Technique: Left: CT. Right: PSMA PET, same axial level, [18F]PSMA-1007 tracer. acquired on Siemens Biograph mCT Flow 20. slice 165 of 395. PET matrix 200×200, 4.1 mm in-plane voxel size.
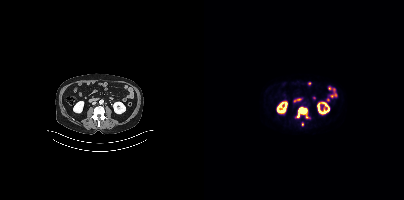
Findings: Coordinates are pixels of the whole 404×200 image, on the PET (right) panel. PSMA-avid tumor lesion bounding box (x1, y1, x2, y2): x1=295 y1=106 x2=310 y2=118. Small PSMA-avid focus (2 to 4 PET voxels across) near (center x, center y): (302, 124).